modality: PSMA PET/CT | tracer: 68Ga-PSMA | view: axial | PET matrix: 168×168
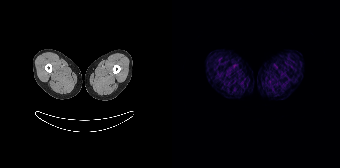
No PSMA-avid tumor lesions on this slice.